modality: PSMA PET/CT | tracer: [18F]PSMA-1007 | view: axial | PET matrix: 200×200
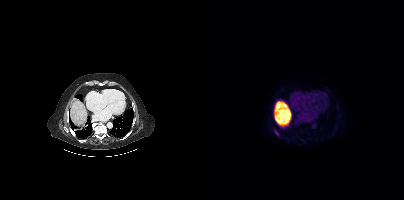
Coordinates are pixels of the whole 404×200 image, on the PET (right) panel. Small PSMA-avid foci (2 to 4 PET voxels across) near (center x, center y): (276, 132); (274, 119).